Left: CT. Right: PSMA PET, same axial level, [68Ga]Ga-PSMA-11 tracer. Slice 94 of 165.
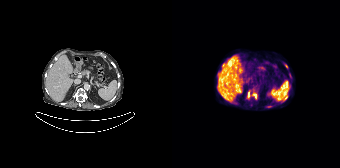
Coordinates are pixels of the whole 340×168 image, on the PET (right) panel. PSMA-avid tumor lesion bounding boxes (x0,y0,x1,y1): [252,93,256,98], [247,91,249,98]. Small PSMA-avid foci (2 to 4 PET voxels across) near (center x, center y): (285, 98), (223, 64), (286, 66).